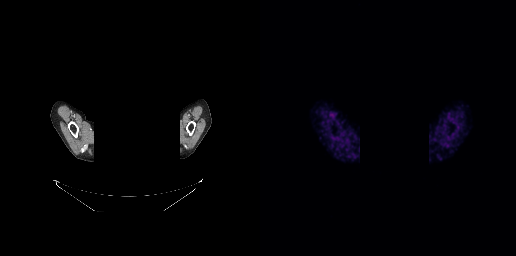
- Two-panel axial: CT | PSMA PET, [68Ga]Ga-PSMA-11 tracer
- acquired on GE Discovery 690
- slice 239 of 263
- facial anatomy redacted by setting a rectangular region of the head to black
Findings: Negative for PSMA-avid disease on this slice.